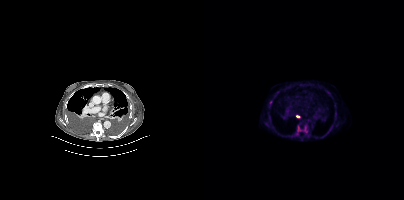
{"modality":"PSMA PET/CT","view":"axial","tracer":"18F-PSMA","image_size":[404,200],"boxes_on":"pet_panel","coord_format":"x0,y0,x1,y1","partial":true,"lesion_bboxes":[[297,125,308,134]],"small_foci_centers":[[297,116],[270,102]]}